modality: PSMA PET/CT | tracer: 18F | view: axial | de-identification: privacy mask over head
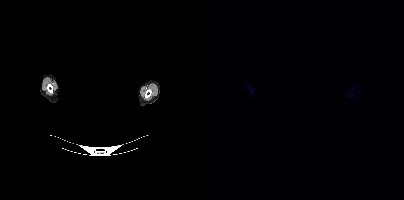
No tumor lesions annotated on this slice.